Technique: Left: CT. Right: PSMA PET, same axial level, 18F tracer.
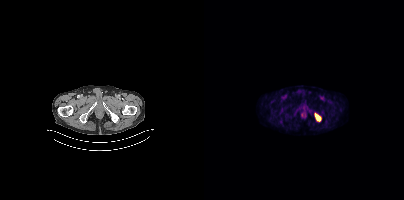
Findings: Coordinates are pixels of the whole 404×200 image, on the PET (right) panel. PSMA-avid tumor lesion bounding box (x1, y1, x2, y2): x1=315 y1=113 x2=320 y2=121.